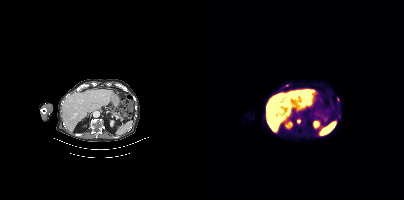
{"modality":"PSMA PET/CT","view":"axial","tracer":"18F","image_size":[404,200],"boxes_on":"pet_panel","coord_format":"x0,y0,x1,y1","partial":true,"lesion_bboxes":[[297,119,300,123]],"small_foci_centers":[[287,85],[337,99]]}